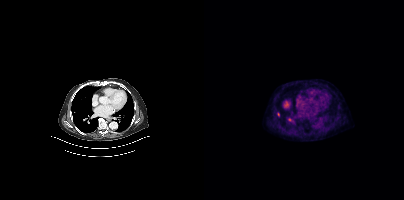
Two-panel axial: CT | PSMA PET, 18F tracer. PET matrix 200×200, 4.1 mm in-plane voxel size. Coordinates are pixels of the whole 404×200 image, on the PET (right) panel. Small PSMA-avid foci (2 to 4 PET voxels across) near (center x, center y): (278, 114) / (289, 119).